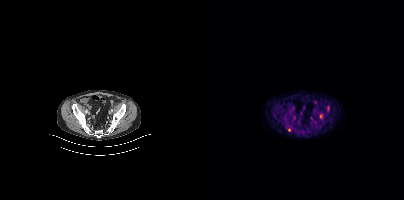
{"modality":"PSMA PET/CT","view":"axial","tracer":"18F-PSMA","image_size":[404,200],"boxes_on":"pet_panel","coord_format":"x0,y0,x1,y1","lesion_bboxes":[],"small_foci_centers":[[320,116],[289,129]]}